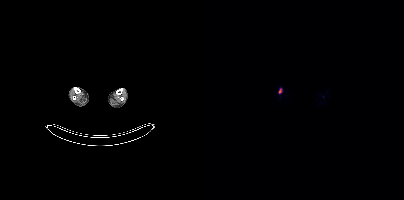
Findings: Coordinates are pixels of the whole 404×200 image, on the PET (right) panel. PSMA-avid tumor lesion bounding box (x0,y0,x1,y1): [278,88,282,93].
Technique: Left: CT. Right: PSMA PET, same axial level, 18F-PSMA tracer. acquired on Siemens Biograph mCT Flow 20.